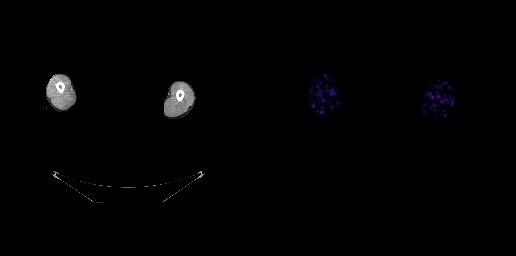
The face region was removed for patient privacy by blanking a rectangle over the head. Two-panel axial: CT | PSMA PET, 18F tracer. Slice position z = -9 mm. This slice has no annotated PSMA-avid lesion.